Left: CT. Right: PSMA PET, same axial level, 18F-PSMA tracer. Acquired on Siemens Biograph mCT Flow 20.
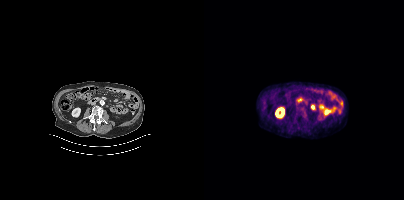
No tumor lesions annotated on this slice.